Technique: Paired axial CT (left) and PSMA PET (right), 18F tracer. PET matrix 256×256, 2.7 mm in-plane voxel size.
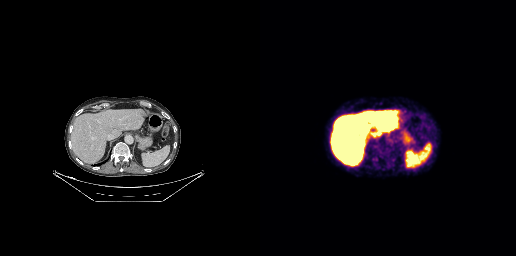
Findings: This slice has no annotated PSMA-avid lesion.